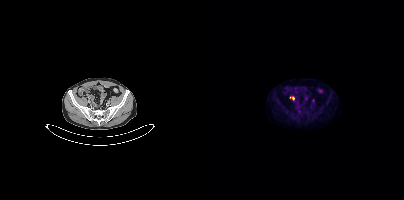
Paired axial CT (left) and PSMA PET (right), 18F tracer. Acquired on Siemens Biograph mCT Flow 20. PET matrix 200×200, 4.1 mm in-plane voxel size.
Coordinates are pixels of the whole 404×200 image, on the PET (right) panel. PSMA-avid tumor lesion bounding boxes:
| # | x0 | y0 | x1 | y1 |
|---|---|---|---|---|
| 1 | 290 | 96 | 294 | 99 |